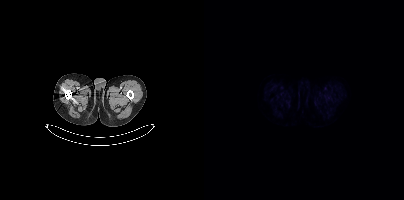
No tumor lesions annotated on this slice.